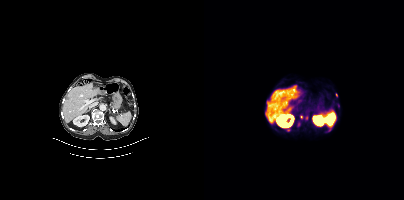
{"modality":"PSMA PET/CT","view":"axial","tracer":"68Ga","image_size":[404,200],"boxes_on":"pet_panel","coord_format":"x0,y0,x1,y1","partial":true,"lesion_bboxes":[[297,122,300,126],[305,115,308,119]],"small_foci_centers":[[288,129],[301,117]]}